Paired axial CT (left) and PSMA PET (right), [18F]PSMA-1007 tracer. PET matrix 200×200, 4.1 mm in-plane voxel size.
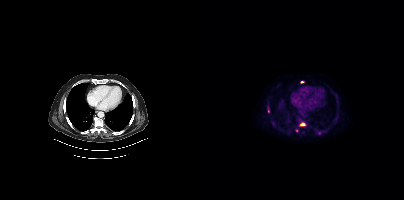
Coordinates are pixels of the whole 404×200 image, on the PET (right) panel. PSMA-avid tumor lesion bounding boxes:
| # | x0 | y0 | x1 | y1 |
|---|---|---|---|---|
| 1 | 300 | 123 | 305 | 125 |
Small PSMA-avid foci (2 to 4 PET voxels across) near (center x, center y): (297, 130); (319, 133); (268, 111); (302, 81).